- de-identified by setting a box covering the face to black before release
- Paired axial CT (left) and PSMA PET (right), [18F]PSMA-1007 tracer
- acquired on Siemens Biograph mCT Flow 20
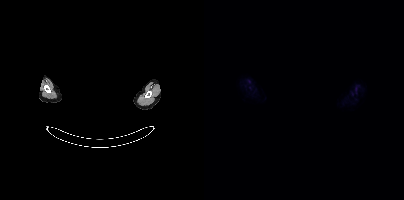
Findings: No tumor lesions annotated on this slice.